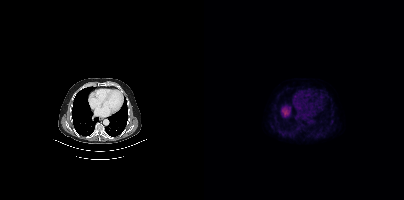
Technique: Paired axial CT (left) and PSMA PET (right), [18F]PSMA-1007 tracer. PET matrix 200×200, 4.1 mm in-plane voxel size.
Findings: Coordinates are pixels of the whole 404×200 image, on the PET (right) panel. Small PSMA-avid focus (2 to 4 PET voxels across) near (center x, center y): (331, 122).